Technique: Two-panel axial: CT | PSMA PET, 18F-PSMA tracer. acquired on Siemens Biograph mCT Flow 20. PET matrix 200×200, 4.1 mm in-plane voxel size.
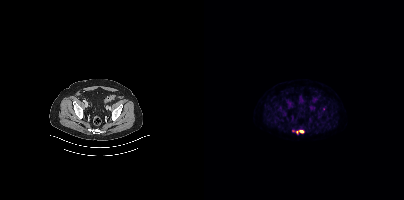
Findings: Coordinates are pixels of the whole 404×200 image, on the PET (right) panel. (showing 1 of 3 foci) Small PSMA-avid focus (2 to 4 PET voxels across) near (center x, center y): (301, 131).